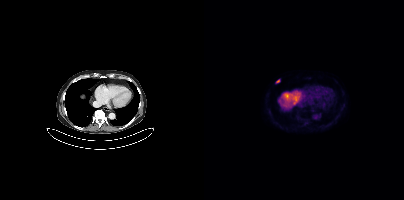
Coordinates are pixels of the whole 404×200 image, on the PET (right) panel. Small PSMA-avid focus (2 to 4 PET voxels across) near (center x, center y): (277, 80).